Technique: Left: CT. Right: PSMA PET, same axial level, [68Ga]Ga-PSMA-11 tracer.
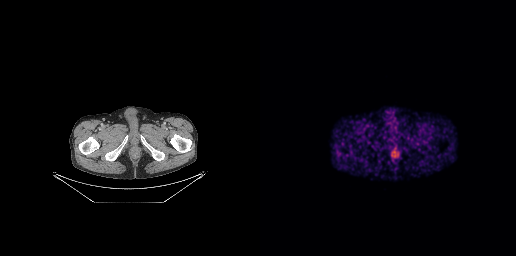
Findings: No PSMA-avid tumor lesions on this slice.